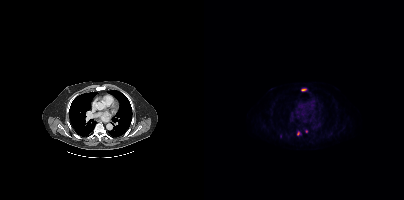
Findings: Coordinates are pixels of the whole 404×200 image, on the PET (right) panel. (showing 2 of 3 foci) PSMA-avid tumor lesion bounding box (x1, y1, x2, y2): x1=301 y1=89 x2=306 y2=90. Small PSMA-avid focus (2 to 4 PET voxels across) near (center x, center y): (298, 133).
- Paired axial CT (left) and PSMA PET (right), [18F]PSMA-1007 tracer
- slice 288 of 417